- Two-panel axial: CT | PSMA PET, [18F]PSMA-1007 tracer
- acquired on Siemens Biograph mCT Flow 20
- slice position z = -604 mm
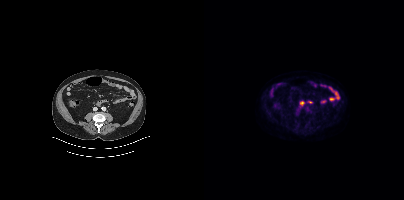
Findings: Negative for PSMA-avid disease on this slice.